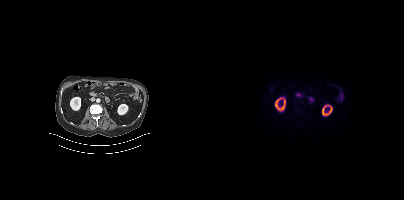
- Left: CT. Right: PSMA PET, same axial level, [18F]PSMA-1007 tracer
Findings: No tumor lesions annotated on this slice.